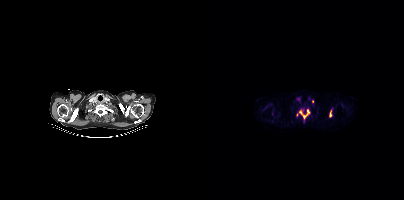
modality: PSMA PET/CT | tracer: [18F]PSMA-1007 | view: axial | PET matrix: 200×200
Coordinates are pixels of the whole 404×200 image, on the PET (right) panel. (showing 4 of 5 foci) PSMA-avid tumor lesion bounding boxes (x1, y1, x2, y2): x1=299 y1=110 x2=309 y2=119 / x1=329 y1=110 x2=331 y2=116. Small PSMA-avid foci (2 to 4 PET voxels across) near (center x, center y): (312, 101) / (296, 114).